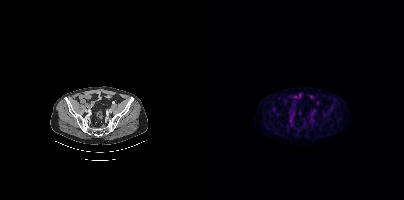
This slice has no annotated PSMA-avid lesion.